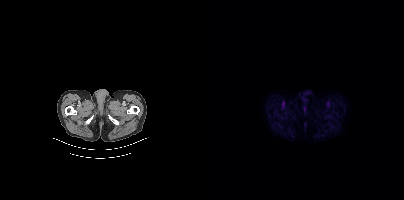
{"modality":"PSMA PET/CT","view":"axial","tracer":"18F","image_size":[404,200],"boxes_on":"pet_panel","coord_format":"x0,y0,x1,y1","psma_avid_lesions":false}